Technique: Paired axial CT (left) and PSMA PET (right), [68Ga]Ga-PSMA-11 tracer. acquired on Siemens Biograph 64-4R TruePoint. PET matrix 168×168, 4.1 mm in-plane voxel size.
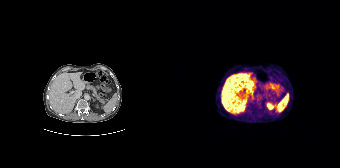
Findings: No tumor lesions annotated on this slice.